modality: PSMA PET/CT | tracer: 18F | view: axial | PET matrix: 200×200
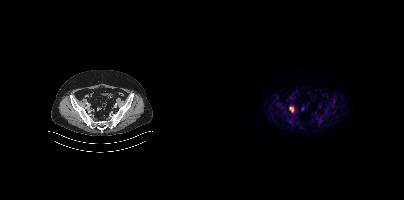
Coordinates are pixels of the whole 404×200 image, on the PET (right) panel. PSMA-avid tumor lesion bounding box (x1, y1, x2, y2): x1=289 y1=107 x2=293 y2=111.